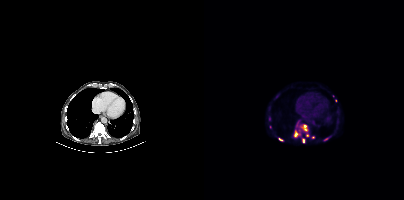
{"modality":"PSMA PET/CT","view":"axial","tracer":"18F-PSMA","image_size":[404,200],"boxes_on":"pet_panel","coord_format":"x0,y0,x1,y1","partial":true,"lesion_bboxes":[[294,130,301,137],[302,125,307,131]],"small_foci_centers":[[303,140],[270,127],[325,139],[280,139],[301,125],[335,100],[306,134],[313,136]]}